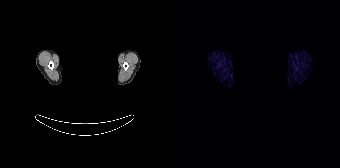
The head region is masked for de-identification.
No tumor lesions annotated on this slice.